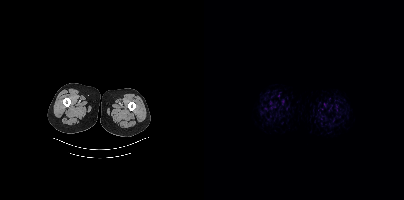
{"modality":"PSMA PET/CT","view":"axial","tracer":"18F-PSMA","image_size":[404,200],"boxes_on":"pet_panel","coord_format":"x0,y0,x1,y1","psma_avid_lesions":false}